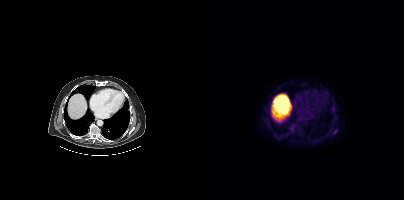
Coordinates are pixels of the whole 404×200 image, on the PET (right) panel. Small PSMA-avid focus (2 to 4 PET voxels across) near (center x, center y): (335, 131).